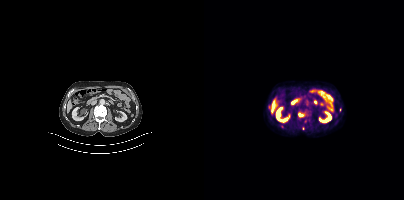
- Two-panel axial: CT | PSMA PET, [18F]PSMA-1007 tracer
- acquired on Siemens Biograph mCT Flow 20
Findings: Coordinates are pixels of the whole 404×200 image, on the PET (right) panel. (showing 2 of 3 foci) PSMA-avid tumor lesion bounding box (x1, y1, x2, y2): x1=298 y1=113 x2=303 y2=116. Small PSMA-avid focus (2 to 4 PET voxels across) near (center x, center y): (303, 128).